Two-panel axial: CT | PSMA PET, [68Ga]Ga-PSMA-11 tracer. Acquired on Siemens Biograph 64-4R TruePoint. Slice position z = -1588 mm. PET matrix 168×168, 4.1 mm in-plane voxel size.
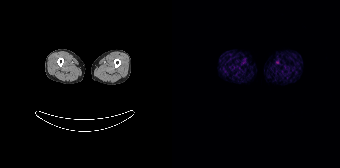
This slice has no annotated PSMA-avid lesion.